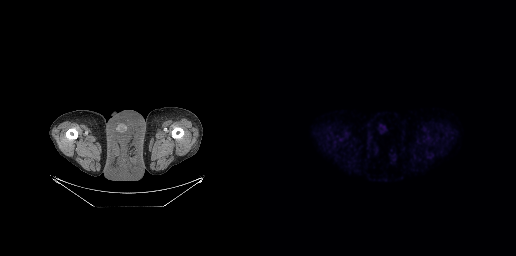
No tumor lesions annotated on this slice.